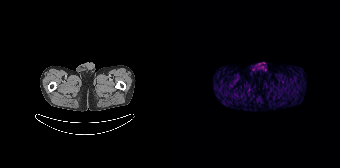
Findings: No PSMA-avid tumor lesions on this slice.
- Two-panel axial: CT | PSMA PET, 68Ga-PSMA tracer
- acquired on Siemens Biograph 64-4R TruePoint
- slice 14 of 165
- PET matrix 168×168, 4.1 mm in-plane voxel size